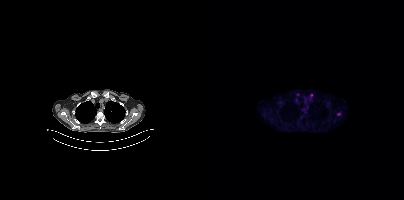
Technique: Paired axial CT (left) and PSMA PET (right), [18F]PSMA-1007 tracer. acquired on Siemens Biograph mCT Flow 20. PET matrix 200×200, 4.1 mm in-plane voxel size.
Findings: Coordinates are pixels of the whole 404×200 image, on the PET (right) panel. (showing 2 of 3 foci) Small PSMA-avid foci (2 to 4 PET voxels across) near (center x, center y): (338, 114) | (311, 95).